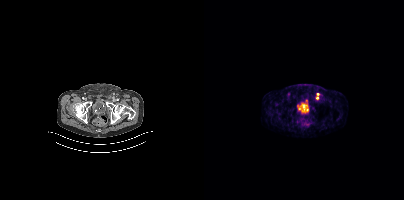
Coordinates are pixels of the whole 404×200 image, on the PET (right) panel. (showing 1 of 3 foci) PSMA-avid tumor lesion bounding box (x0,y0,x1,y1): [316,93,318,99].
modality: PSMA PET/CT | tracer: 68Ga | view: axial | PET matrix: 200×200